- Left: CT. Right: PSMA PET, same axial level, 18F-PSMA tracer
- PET matrix 200×200, 4.1 mm in-plane voxel size
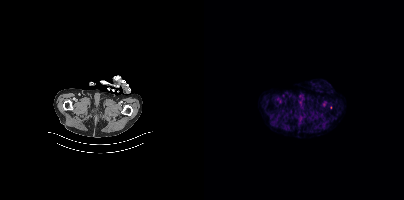
Findings: Only PSMA-avid lesion pieces thinner than 2 PET voxels on this slice (not listed).